- Paired axial CT (left) and PSMA PET (right), [18F]PSMA-1007 tracer
- slice position z = -808 mm
- PET matrix 200×200, 4.1 mm in-plane voxel size
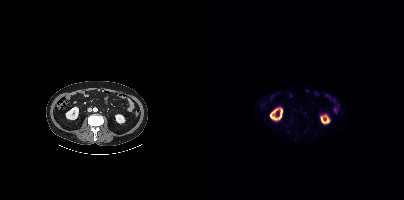
Findings: No PSMA-avid tumor lesions on this slice.